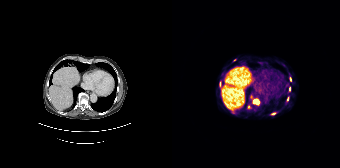
Technique: Left: CT. Right: PSMA PET, same axial level, [68Ga]Ga-PSMA-11 tracer.
Findings: Coordinates are pixels of the whole 340×168 image, on the PET (right) panel. (showing 7 of 9 foci) PSMA-avid tumor lesion bounding boxes (x0, y0)-(x1, y1): (253, 99)-(259, 104) / (271, 112)-(275, 114). Small PSMA-avid foci (2 to 4 PET voxels across) near (center x, center y): (251, 96) / (289, 88) / (287, 98) / (248, 107) / (290, 80).